Technique: Paired axial CT (left) and PSMA PET (right), 18F tracer. slice position z = -574 mm. PET matrix 256×256, 2.7 mm in-plane voxel size.
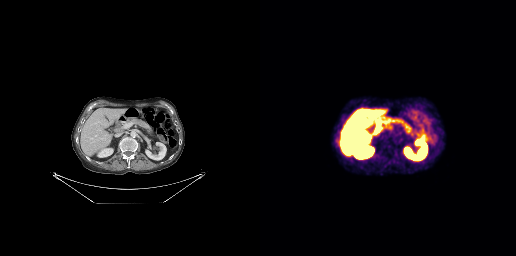
Findings: No tumor lesions annotated on this slice.